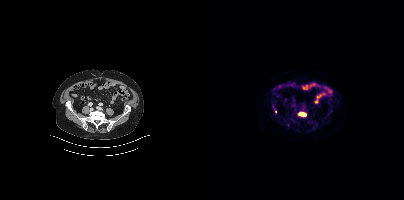
Two-panel axial: CT | PSMA PET, 18F tracer. Slice 140 of 405.
Coordinates are pixels of the whole 404×200 image, on the PET (right) panel. PSMA-avid tumor lesion bounding boxes:
| # | x0 | y0 | x1 | y1 |
|---|---|---|---|---|
| 1 | 298 | 112 | 306 | 116 |
Small PSMA-avid focus (2 to 4 PET voxels across) near (center x, center y): (275, 111).